Left: CT. Right: PSMA PET, same axial level, 18F-PSMA tracer. Acquired on Siemens Biograph mCT Flow 20. Slice position z = -1004 mm. PET matrix 200×200, 4.1 mm in-plane voxel size.
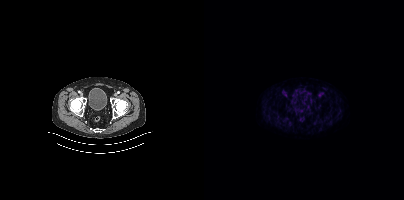
No PSMA-avid tumor lesions on this slice.